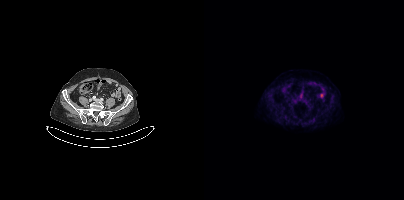
{"modality":"PSMA PET/CT","view":"axial","tracer":"18F-PSMA","image_size":[404,200],"boxes_on":"pet_panel","coord_format":"x0,y0,x1,y1","psma_avid_lesions":false}